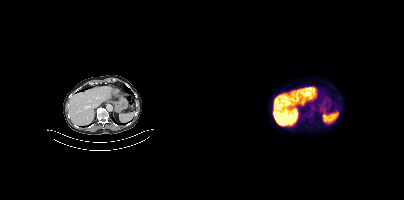
Left: CT. Right: PSMA PET, same axial level, [18F]PSMA-1007 tracer. Acquired on Siemens Biograph mCT Flow 20. This slice has no annotated PSMA-avid lesion.